modality: PSMA PET/CT | tracer: 68Ga | view: axial | PET matrix: 200×200
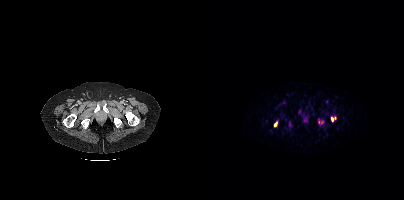
Coordinates are pixels of the whole 404×200 image, on the PET (right) panel. (showing 3 of 4 foci) PSMA-avid tumor lesion bounding boxes (x0, y0)-(x1, y1): (318, 119)-(323, 123) | (274, 121)-(277, 126) | (331, 117)-(333, 121).